- Two-panel axial: CT | PSMA PET, [18F]PSMA-1007 tracer
- acquired on Siemens Biograph mCT Flow 20
- slice position z = -402 mm
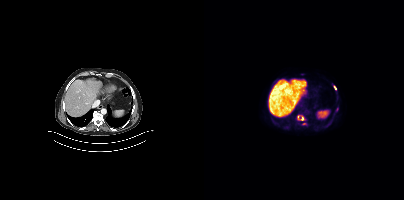
Findings: Coordinates are pixels of the whole 404×200 image, on the PET (right) panel. PSMA-avid tumor lesion bounding box (x0,y0,x1,y1): [297,115,304,120]. Small PSMA-avid foci (2 to 4 PET voxels across) near (center x, center y): (335, 87) (337, 109) (304, 123).